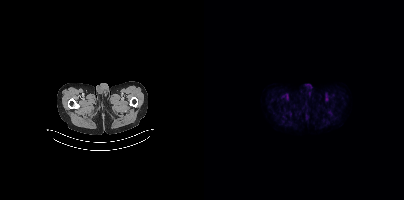
modality: PSMA PET/CT | tracer: 18F | view: axial | PET matrix: 200×200
This slice has no annotated PSMA-avid lesion.